Left: CT. Right: PSMA PET, same axial level, 18F-PSMA tracer. Acquired on Siemens Biograph mCT Flow 20. Slice 220 of 413. PET matrix 200×200, 4.1 mm in-plane voxel size.
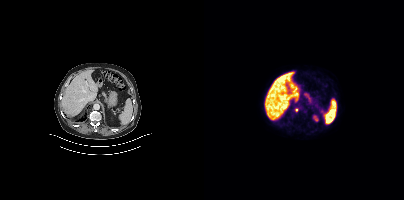
Coordinates are pixels of the whole 404×200 image, on the PET (right) panel. Small PSMA-avid focus (2 to 4 PET voxels across) near (center x, center y): (296, 110).